modality: PSMA PET/CT | tracer: 18F | view: axial
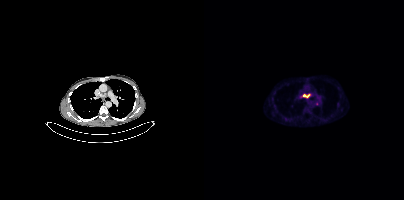
Coordinates are pixels of the whole 404×200 image, on the PET (right) panel. PSMA-avid tumor lesion bounding box (x1, y1, x2, y2): x1=304 y1=95 x2=308 y2=97. Small PSMA-avid foci (2 to 4 PET voxels across) near (center x, center y): (317, 103) / (300, 96).